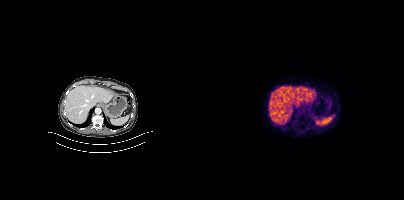
Findings: Negative for PSMA-avid disease on this slice.
- Left: CT. Right: PSMA PET, same axial level, 68Ga-PSMA tracer
- slice position z = -1130 mm